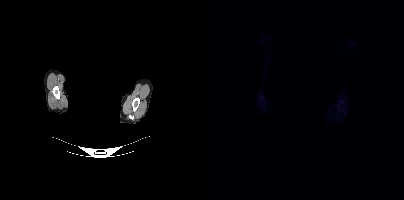
deidentification: head region blacked out before release | modality: PSMA PET/CT | tracer: 18F | view: axial | PET matrix: 200×200
Negative for PSMA-avid disease on this slice.